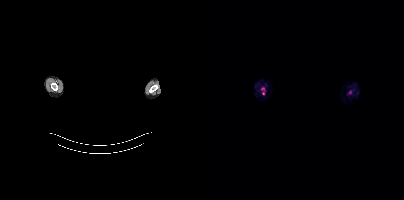
De-identified by setting a box covering the face to black before release. Paired axial CT (left) and PSMA PET (right), 18F-PSMA tracer. No PSMA-avid tumor lesions on this slice.